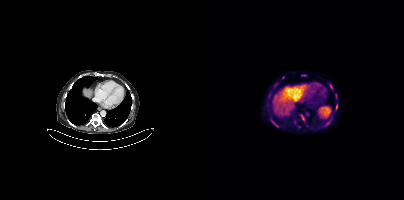
modality: PSMA PET/CT | tracer: 18F | view: axial
Coordinates are pixels of the whole 404×200 image, on the PET (right) panel. (showing 5 of 6 foci) PSMA-avid tumor lesion bounding boxes (x0, y0)-(x1, y1): (271, 120)-(278, 127) | (300, 114)-(304, 121) | (301, 75)-(306, 76) | (336, 105)-(337, 109). Small PSMA-avid focus (2 to 4 PET voxels across) near (center x, center y): (330, 86).